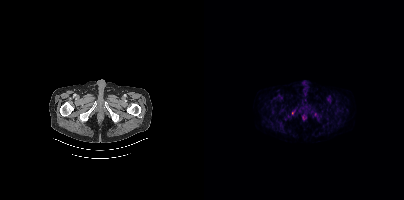
Findings: Coordinates are pixels of the whole 404×200 image, on the PET (right) panel. Small PSMA-avid focus (2 to 4 PET voxels across) near (center x, center y): (292, 113).
Technique: Left: CT. Right: PSMA PET, same axial level, 18F tracer. acquired on Siemens Biograph mCT Flow 20. slice 53 of 454.